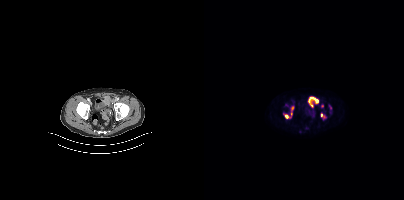
Findings: Coordinates are pixels of the whole 404×200 image, on the PET (right) panel. PSMA-avid tumor lesion bounding boxes (x0, y0)-(x1, y1): (308, 97)-(318, 107) | (291, 106)-(293, 114) | (321, 114)-(324, 118). Small PSMA-avid foci (2 to 4 PET voxels across) near (center x, center y): (286, 116) | (321, 105) | (330, 107).
- Left: CT. Right: PSMA PET, same axial level, [18F]PSMA-1007 tracer
- acquired on Siemens Biograph mCT Flow 20
- slice 67 of 403